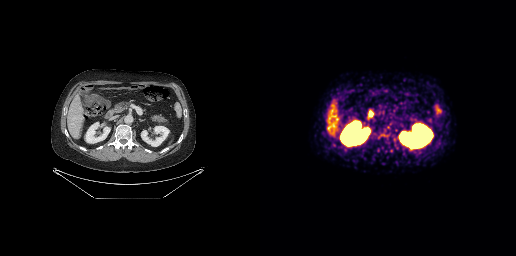
No tumor lesions annotated on this slice.